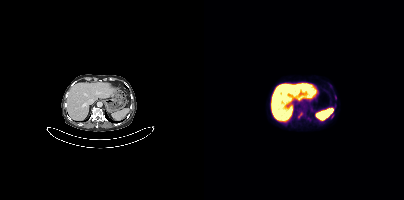
Findings: Coordinates are pixels of the whole 404×200 image, on the PET (right) panel. PSMA-avid tumor lesion bounding box (x0, y0)-(x1, y1): (298, 112)-(302, 117).
Technique: Left: CT. Right: PSMA PET, same axial level, [18F]PSMA-1007 tracer. PET matrix 200×200, 4.1 mm in-plane voxel size.